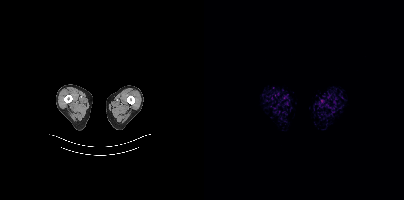
{"modality":"PSMA PET/CT","view":"axial","tracer":"[18F]PSMA-1007","image_size":[404,200],"boxes_on":"pet_panel","coord_format":"x0,y0,x1,y1","psma_avid_lesions":false}